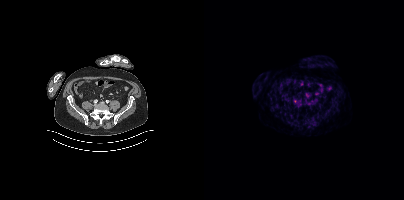
- Two-panel axial: CT | PSMA PET, 68Ga-PSMA tracer
- acquired on Siemens Biograph mCT Flow 20
- slice position z = -1372 mm
Findings: No tumor lesions annotated on this slice.